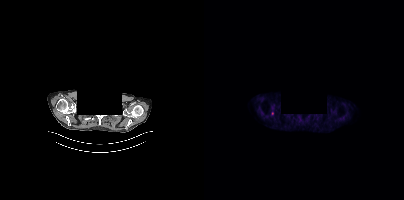
Left: CT. Right: PSMA PET, same axial level, [18F]PSMA-1007 tracer. PET matrix 200×200, 4.1 mm in-plane voxel size. Head region blanked for anonymization (face removed). Coordinates are pixels of the whole 404×200 image, on the PET (right) panel. Small PSMA-avid focus (2 to 4 PET voxels across) near (center x, center y): (272, 113).